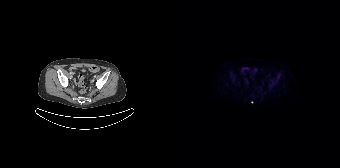
Only PSMA-avid lesion pieces thinner than 2 PET voxels on this slice (not listed).
modality: PSMA PET/CT | tracer: [18F]PSMA-1007 | view: axial | PET matrix: 168×168